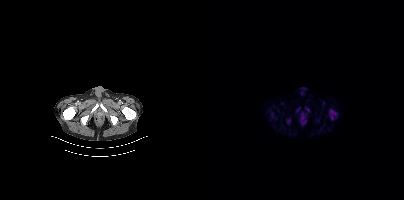
Findings: Coordinates are pixels of the whole 404×200 image, on the PET (right) panel. PSMA-avid tumor lesion bounding boxes (x0, y0)-(x1, y1): (329, 109)-(337, 120) | (287, 119)-(290, 123). Small PSMA-avid focus (2 to 4 PET voxels across) near (center x, center y): (297, 110).
- Paired axial CT (left) and PSMA PET (right), [18F]PSMA-1007 tracer
- slice position z = -882 mm
- PET matrix 200×200, 4.1 mm in-plane voxel size